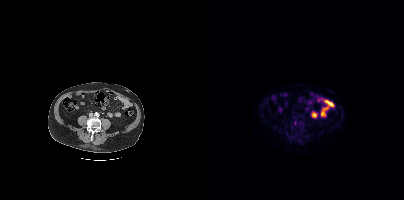
- Paired axial CT (left) and PSMA PET (right), [18F]PSMA-1007 tracer
- acquired on Siemens Biograph mCT Flow 20
- slice position z = -794 mm
Findings: Coordinates are pixels of the whole 404×200 image, on the PET (right) panel. Small PSMA-avid focus (2 to 4 PET voxels across) near (center x, center y): (295, 122).